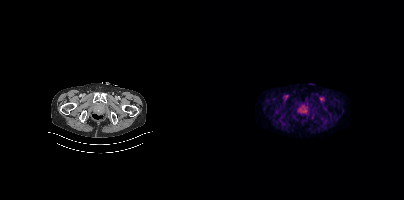
Paired axial CT (left) and PSMA PET (right), 18F tracer. Slice 60 of 401. Coordinates are pixels of the whole 404×200 image, on the PET (right) panel. PSMA-avid tumor lesion bounding box (x0,y0,x1,y1): [298,105,309,114].